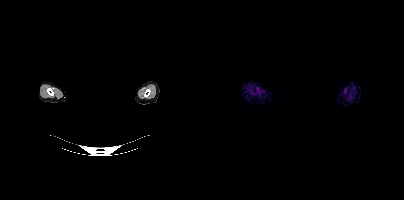
Technique: Left: CT. Right: PSMA PET, same axial level, 18F-PSMA tracer. slice 394 of 397.
Note: De-identified by setting a box covering the face to black before release.
Findings: This slice has no annotated PSMA-avid lesion.